modality: PSMA PET/CT | tracer: [68Ga]Ga-PSMA-11 | view: axial
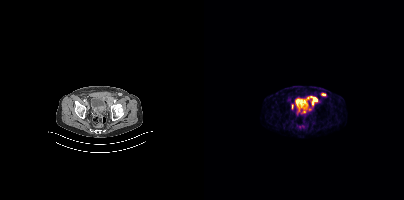
Coordinates are pixels of the whole 404×200 image, on the PET (right) panel. (showing 5 of 7 foci) PSMA-avid tumor lesion bounding box (x1, y1, x2, y2): x1=310 y1=96 x2=317 y2=105. Small PSMA-avid foci (2 to 4 PET voxels across) near (center x, center y): (323, 94) / (292, 106) / (304, 111) / (309, 109).